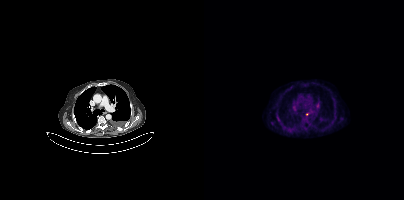
Only PSMA-avid lesion pieces thinner than 2 PET voxels on this slice (not listed).